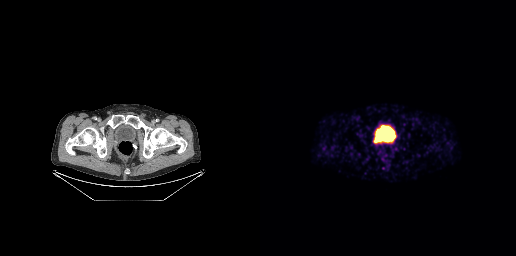
Coordinates are pixels of the whole 516×256 image, on the PET (right) panel. PSMA-avid tumor lesion bounding box (x0, y0)-(x1, y1): (373, 138)-(377, 143).